Two-panel axial: CT | PSMA PET, [18F]PSMA-1007 tracer. Acquired on Siemens Biograph mCT Flow 20.
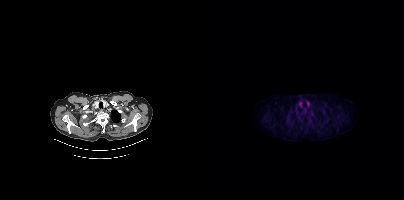
No PSMA-avid tumor lesions on this slice.